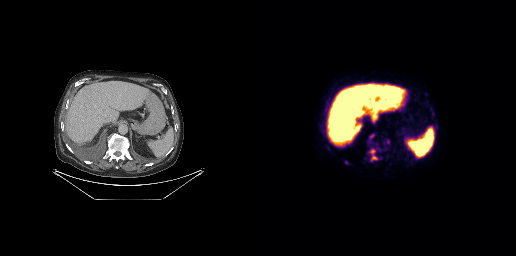
modality: PSMA PET/CT | tracer: 18F-PSMA | view: axial
Coordinates are pixels of the whole 516×256 image, on the PET (right) panel. PSMA-avid tumor lesion bounding boxes (x0, y0)-(x1, y1): (370, 149)-(377, 160) / (369, 134)-(374, 140) / (325, 107)-(327, 112) / (323, 129)-(325, 135). Small PSMA-avid foci (2 to 4 PET voxels across) near (center x, center y): (346, 162) / (328, 148).